Technique: Two-panel axial: CT | PSMA PET, 18F-PSMA tracer. slice position z = 196 mm.
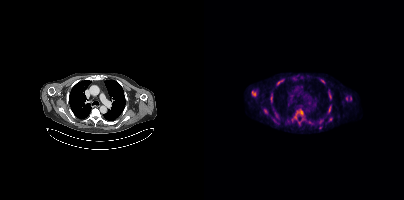
Findings: Coordinates are pixels of the whole 404×200 image, on the PET (right) panel. (showing 11 of 13 foci) PSMA-avid tumor lesion bounding boxes (x0,y0,x1,y1): [294,109,303,118], [270,94,272,99], [264,110,267,114], [328,106,330,112], [329,94,331,98]. Small PSMA-avid foci (2 to 4 PET voxels across) near (center x, center y): (330, 119), (254, 94), (321, 121), (346, 99), (277, 84), (321, 79).